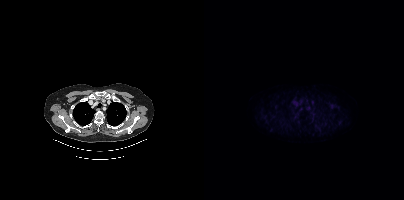
No tumor lesions annotated on this slice.